Two-panel axial: CT | PSMA PET, [68Ga]Ga-PSMA-11 tracer.
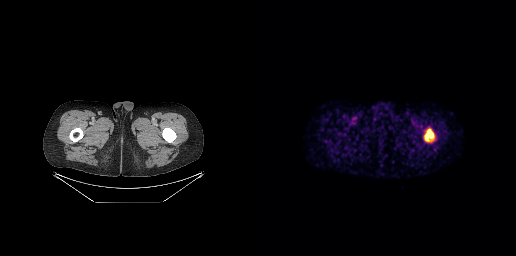
Coordinates are pixels of the whole 516×256 image, on the PET (right) panel. PSMA-avid tumor lesion bounding box (x0, y0)-(x1, y1): (425, 129)-(433, 141).